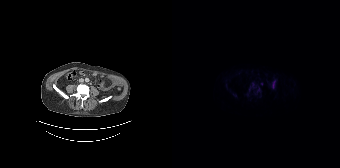
{"modality":"PSMA PET/CT","view":"axial","tracer":"[18F]PSMA-1007","image_size":[340,168],"boxes_on":"pet_panel","coord_format":"x0,y0,x1,y1","partial":true,"lesion_bboxes":[[257,86,260,92],[249,86,252,91]]}